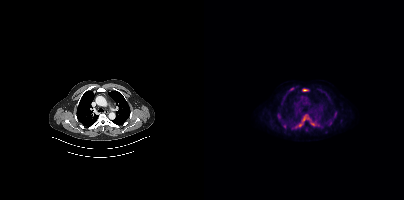
{"modality":"PSMA PET/CT","view":"axial","tracer":"18F","image_size":[404,200],"boxes_on":"pet_panel","coord_format":"x0,y0,x1,y1","partial":true,"lesion_bboxes":[[297,116,305,127],[310,120,317,126],[283,124,286,128],[289,88,293,90],[303,89,307,90]],"small_foci_centers":[[320,125],[335,112],[279,115],[330,122],[292,128],[333,118]]}